- Two-panel axial: CT | PSMA PET, 68Ga-PSMA tracer
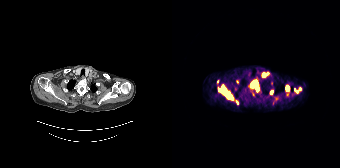
Findings: Coordinates are pixels of the whole 340×168 image, on the PET (right) panel. (showing 11 of 13 foci) PSMA-avid tumor lesion bounding boxes (x0, y0)-(x1, y1): (222, 86)-(232, 99); (251, 81)-(258, 90); (286, 86)-(289, 90). Small PSMA-avid foci (2 to 4 PET voxels across) near (center x, center y): (263, 74); (271, 92); (217, 81); (221, 90); (267, 73); (294, 89); (297, 91); (237, 102).